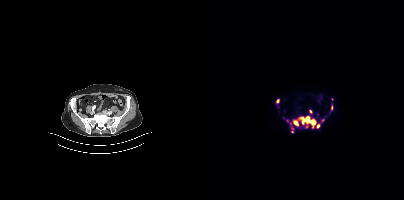
Left: CT. Right: PSMA PET, same axial level, [18F]PSMA-1007 tracer.
Coordinates are pixels of the whole 404×200 image, on the PET (right) panel. PSMA-avid tumor lesion bounding boxes (partial; 3 more foci not listed):
| # | x0 | y0 | x1 | y1 |
|---|---|---|---|---|
| 1 | 293 | 116 | 316 | 128 |
| 2 | 317 | 124 | 319 | 128 |
| 3 | 331 | 105 | 332 | 110 |
Small PSMA-avid foci (2 to 4 PET voxels across) near (center x, center y): (277, 100); (310, 111); (292, 131); (292, 128); (306, 126); (290, 123).